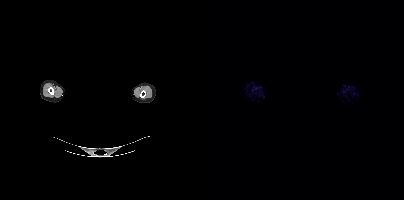
No tumor lesions annotated on this slice. Face de-identified by blanking a block of the head. Two-panel axial: CT | PSMA PET, [18F]PSMA-1007 tracer. Slice position z = -242 mm. PET matrix 200×200, 4.1 mm in-plane voxel size.